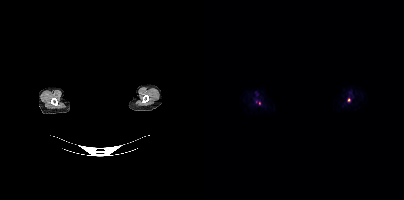
{"modality":"PSMA PET/CT","view":"axial","tracer":"18F","image_size":[404,200],"boxes_on":"pet_panel","coord_format":"x0,y0,x1,y1","partial":true,"lesion_bboxes":[],"small_foci_centers":[[348,99]],"de-identification":"rectangular block over head set to black"}